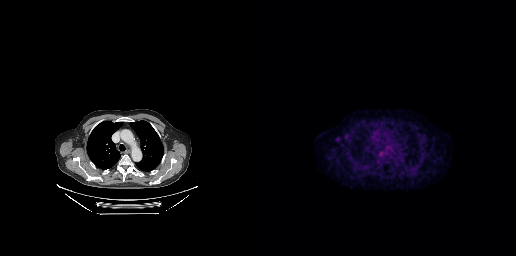
{"modality":"PSMA PET/CT","view":"axial","tracer":"18F-PSMA","image_size":[516,256],"boxes_on":"pet_panel","coord_format":"x0,y0,x1,y1","lesion_bboxes":[[335,137,340,140],[344,134,348,137]]}